Technique: Two-panel axial: CT | PSMA PET, 18F-PSMA tracer. acquired on Siemens Biograph mCT Flow 20. PET matrix 200×200, 4.1 mm in-plane voxel size.
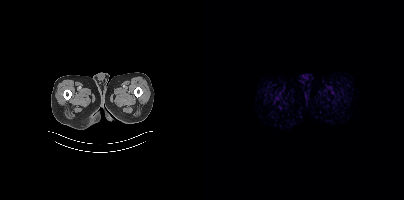
Findings: No PSMA-avid tumor lesions on this slice.